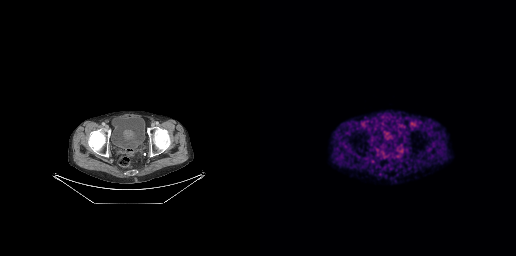
Negative for PSMA-avid disease on this slice.
modality: PSMA PET/CT | tracer: [18F]PSMA-1007 | view: axial | PET matrix: 256×256